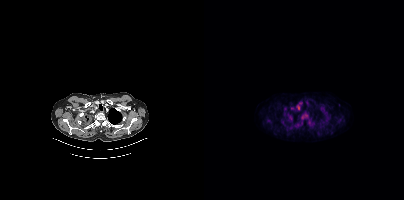
Coordinates are pixels of the whole 404×200 image, on the PET (right) panel. (showing 4 of 6 foci) PSMA-avid tumor lesion bounding boxes (x1, y1, x2, y2): x1=301 y1=113 x2=308 y2=119 | x1=288 y1=114 x2=292 y2=120. Small PSMA-avid foci (2 to 4 PET voxels across) near (center x, center y): (298, 107) | (285, 108).